The head region is masked for de-identification.
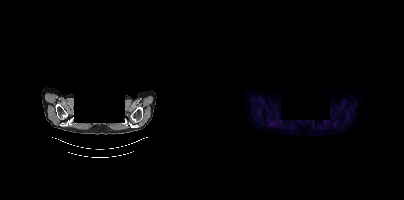
No PSMA-avid tumor lesions on this slice.